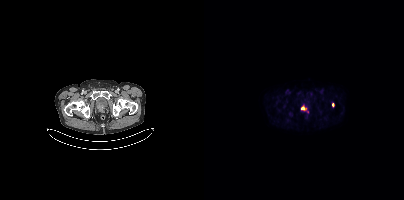
{"image_size":[404,200],"boxes_on":"pet_panel","coord_format":"x0,y0,x1,y1","lesion_bboxes":[[301,106,308,113]],"small_foci_centers":[[332,105]],"modality":"PSMA PET/CT","view":"axial","tracer":"[18F]PSMA-1007"}